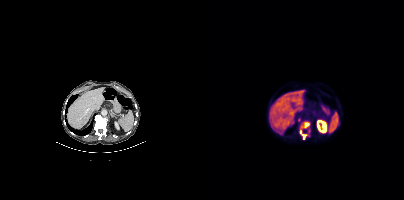
{"modality":"PSMA PET/CT","view":"axial","tracer":"18F-PSMA","image_size":[404,200],"boxes_on":"pet_panel","coord_format":"x0,y0,x1,y1","lesion_bboxes":[[300,122,310,135],[303,135,304,139]],"small_foci_centers":[[299,119]]}